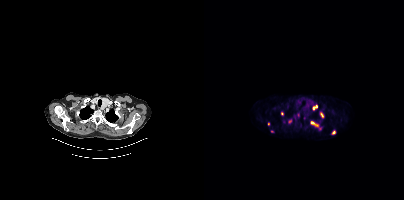
Coordinates are pixels of the whole 404×200 image, on the PET (right) panel. PSMA-avid tumor lesion bounding boxes (partial; 2 more foci not listed):
| # | x0 | y0 | x1 | y1 |
|---|---|---|---|---|
| 1 | 311 | 121 | 321 | 130 |
| 2 | 289 | 120 | 292 | 124 |
| 3 | 313 | 105 | 317 | 109 |
| 4 | 320 | 112 | 324 | 116 |
Small PSMA-avid foci (2 to 4 PET voxels across) near (center x, center y): (298, 114); (333, 132); (282, 113); (268, 124); (295, 119).
Two-panel axial: CT | PSMA PET, [68Ga]Ga-PSMA-11 tracer. Slice position z = -1000 mm.